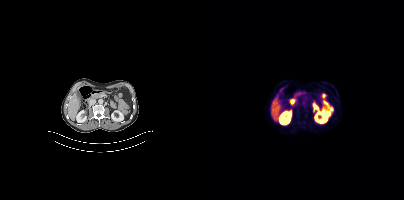
Technique: Paired axial CT (left) and PSMA PET (right), 18F-PSMA tracer. slice position z = -730 mm.
Findings: Negative for PSMA-avid disease on this slice.